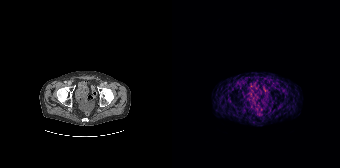
modality: PSMA PET/CT | tracer: 68Ga-PSMA | view: axial | PET matrix: 168×168
No PSMA-avid tumor lesions on this slice.